Paired axial CT (left) and PSMA PET (right), 18F-PSMA tracer.
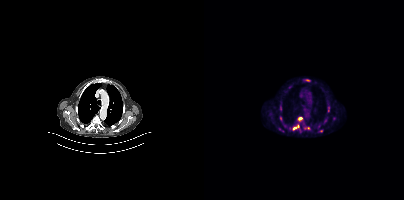
Coordinates are pixels of the whole 404×200 image, on the PET (right) panel. (showing 6 of 7 foci) PSMA-avid tumor lesion bounding boxes (x1, y1, x2, y2): x1=292 y1=116 x2=304 y2=132; x1=303 y1=126 x2=310 y2=129; x1=306 y1=79 x2=310 y2=81. Small PSMA-avid foci (2 to 4 PET voxels across) near (center x, center y): (281, 117); (325, 120); (321, 130).